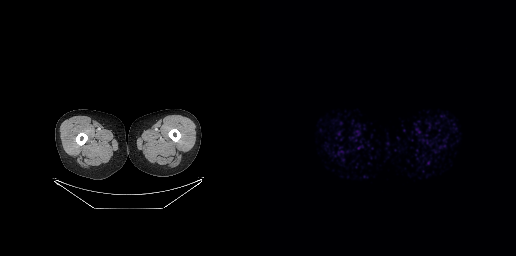
No tumor lesions annotated on this slice. Paired axial CT (left) and PSMA PET (right), 68Ga-PSMA tracer. Slice 6 of 263.